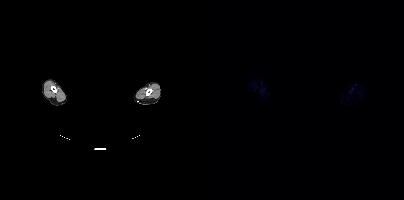
{"modality":"PSMA PET/CT","view":"axial","tracer":"18F","image_size":[404,200],"boxes_on":"pet_panel","coord_format":"x0,y0,x1,y1","psma_avid_lesions":false,"de-identification":"facial region redacted"}